Technique: Two-panel axial: CT | PSMA PET, 68Ga tracer.
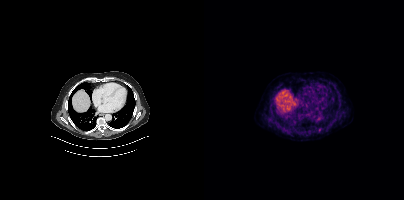
Findings: Coordinates are pixels of the whole 404×200 image, on the PET (right) panel. Small PSMA-avid focus (2 to 4 PET voxels across) near (center x, center y): (319, 129).